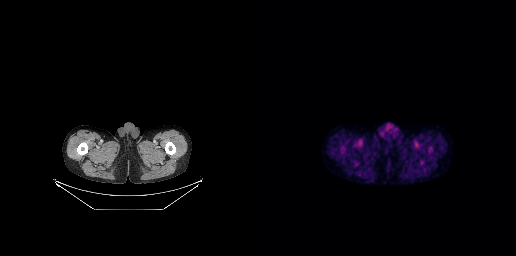
Negative for PSMA-avid disease on this slice.